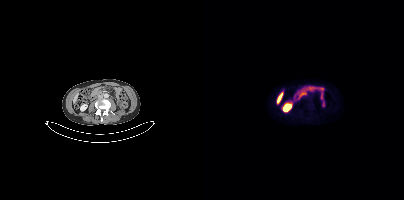
No tumor lesions annotated on this slice.